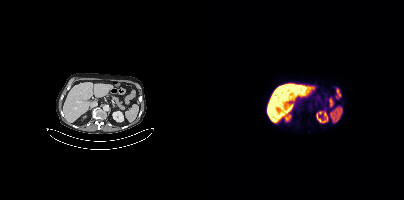
No PSMA-avid tumor lesions on this slice.